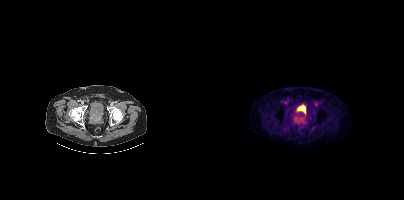
Left: CT. Right: PSMA PET, same axial level, [18F]PSMA-1007 tracer. Acquired on Siemens Biograph mCT Flow 20. PET matrix 200×200, 4.1 mm in-plane voxel size. Coordinates are pixels of the whole 404×200 image, on the PET (right) panel. (showing 1 of 2 foci) Small PSMA-avid focus (2 to 4 PET voxels across) near (center x, center y): (303, 117).